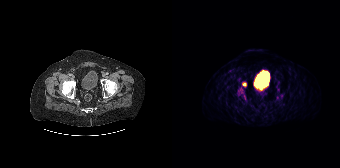
Coordinates are pixels of the whole 340×168 image, on the PET (right) panel. PSMA-avid tumor lesion bounding boxes:
| # | x0 | y0 | x1 | y1 |
|---|---|---|---|---|
| 1 | 242 | 82 | 246 | 86 |
Paired axial CT (left) and PSMA PET (right), [68Ga]Ga-PSMA-11 tracer.